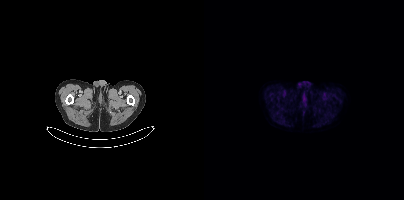
modality: PSMA PET/CT | tracer: [18F]PSMA-1007 | view: axial | PET matrix: 200×200
Negative for PSMA-avid disease on this slice.